Two-panel axial: CT | PSMA PET, 18F tracer. Acquired on Siemens Biograph mCT Flow 20. PET matrix 200×200, 4.1 mm in-plane voxel size. Head region blanked for anonymization (face removed).
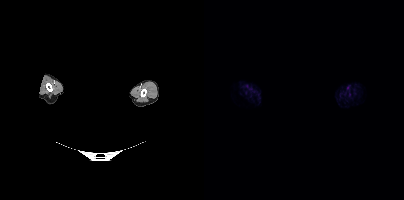
No tumor lesions annotated on this slice.